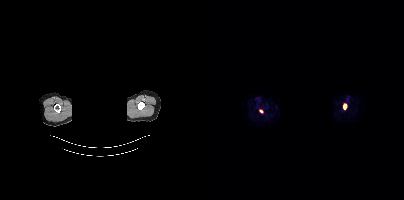
{"modality":"PSMA PET/CT","view":"axial","tracer":"18F","image_size":[404,200],"boxes_on":"pet_panel","coord_format":"x0,y0,x1,y1","redaction":"head region blacked out before release","lesion_bboxes":[[343,103,347,109]],"small_foci_centers":[[260,111]]}